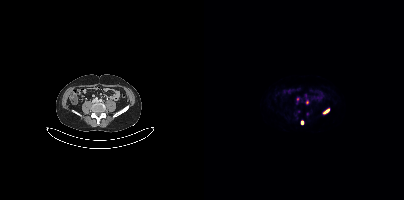
- Two-panel axial: CT | PSMA PET, 68Ga-PSMA tracer
- slice 140 of 411
- PET matrix 200×200, 4.1 mm in-plane voxel size
Findings: Coordinates are pixels of the whole 404×200 image, on the PET (right) panel. PSMA-avid tumor lesion bounding boxes (x0, y0)-(x1, y1): (323, 109)-(329, 113) / (306, 100)-(308, 104). Small PSMA-avid foci (2 to 4 PET voxels across) near (center x, center y): (302, 122) / (297, 98).